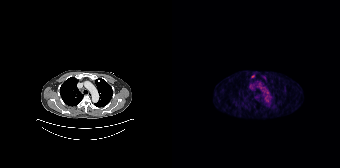
{"image_size":[340,168],"boxes_on":"pet_panel","coord_format":"x0,y0,x1,y1","lesion_bboxes":[],"small_foci_centers":[[252,76],[264,77]],"modality":"PSMA PET/CT","view":"axial","tracer":"18F-PSMA"}